Paired axial CT (left) and PSMA PET (right), 18F tracer. Acquired on Siemens Biograph mCT Flow 20. Slice position z = -914 mm.
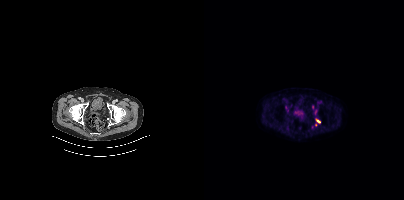
Coordinates are pixels of the whole 404×200 image, on the PET (right) panel. PSMA-avid tumor lesion bounding boxes (partial; 1 more focus not listed):
| # | x0 | y0 | x1 | y1 |
|---|---|---|---|---|
| 1 | 316 | 119 | 320 | 122 |